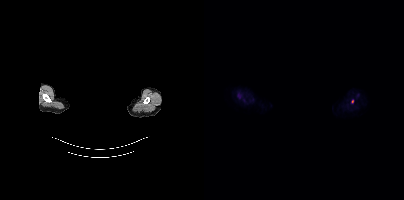
Left: CT. Right: PSMA PET, same axial level, [18F]PSMA-1007 tracer. Slice 364 of 395. PET matrix 200×200, 4.1 mm in-plane voxel size. An anonymization step blacked out a rectangle over the head in this scan. Coordinates are pixels of the whole 404×200 image, on the PET (right) panel. Small PSMA-avid focus (2 to 4 PET voxels across) near (center x, center y): (352, 101).